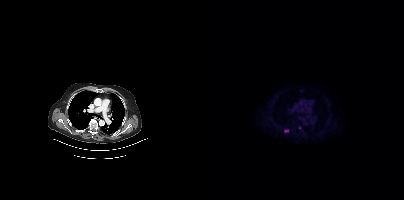
Technique: Left: CT. Right: PSMA PET, same axial level, [18F]PSMA-1007 tracer.
Findings: Coordinates are pixels of the whole 404×200 image, on the PET (right) panel. (showing 1 of 2 foci) Small PSMA-avid focus (2 to 4 PET voxels across) near (center x, center y): (286, 130).